Technique: Two-panel axial: CT | PSMA PET, [18F]PSMA-1007 tracer. PET matrix 200×200, 4.1 mm in-plane voxel size.
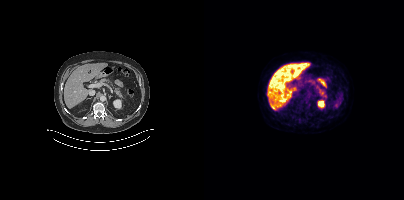
Findings: Coordinates are pixels of the whole 404×200 image, on the PET (right) panel. Small PSMA-avid foci (2 to 4 PET voxels across) near (center x, center y): (300, 101) (297, 111).